- Two-panel axial: CT | PSMA PET, 18F-PSMA tracer
- acquired on Siemens Biograph mCT Flow 20
- slice 204 of 462
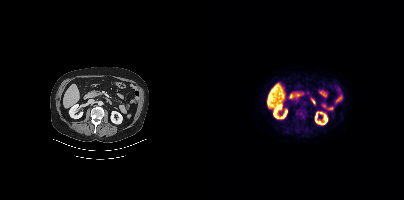
Findings: No PSMA-avid tumor lesions on this slice.